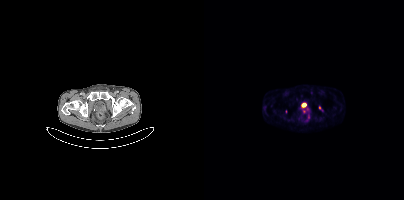
Paired axial CT (left) and PSMA PET (right), [68Ga]Ga-PSMA-11 tracer.
Coordinates are pixels of the whole 404×200 image, on the PET (right) panel. PSMA-avid tumor lesion bounding boxes (partial; 3 more foci not listed):
| # | x0 | y0 | x1 | y1 |
|---|---|---|---|---|
| 1 | 306 | 108 | 309 | 112 |
| 2 | 308 | 114 | 309 | 118 |
Small PSMA-avid foci (2 to 4 PET voxels across) near (center x, center y): (319, 107); (303, 111).